- Left: CT. Right: PSMA PET, same axial level, 18F tracer
- PET matrix 200×200, 4.1 mm in-plane voxel size
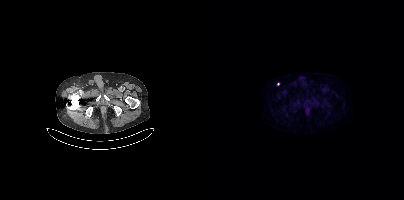
Findings: Only PSMA-avid lesion pieces thinner than 2 PET voxels on this slice (not listed).